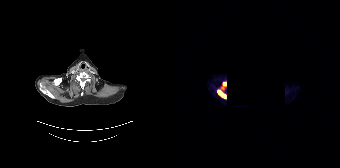
{"modality":"PSMA PET/CT","view":"axial","tracer":"68Ga","image_size":[340,168],"boxes_on":"pet_panel","coord_format":"x0,y0,x1,y1","redaction":"region blacked out before release","partial":true,"lesion_bboxes":[[218,90,226,97]],"small_foci_centers":[[223,83]]}